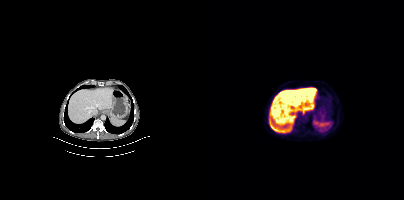
Negative for PSMA-avid disease on this slice.